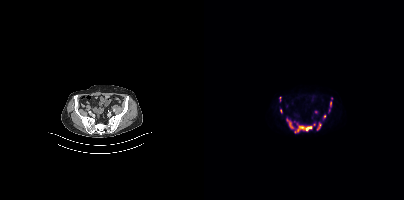
Technique: Paired axial CT (left) and PSMA PET (right), 18F-PSMA tracer.
Findings: Coordinates are pixels of the whole 404×200 image, on the PET (right) panel. (showing 7 of 10 foci) PSMA-avid tumor lesion bounding boxes (x0,y0,x1,y1): [295,125,312,132]; [287,119,293,128]; [317,124,321,128]. Small PSMA-avid foci (2 to 4 PET voxels across) near (center x, center y): (280, 98); (330, 102); (280, 111); (330, 105).